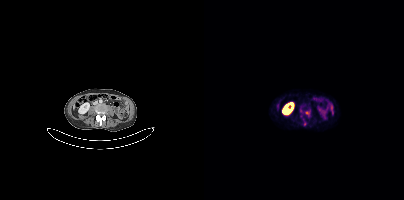
- Left: CT. Right: PSMA PET, same axial level, 68Ga-PSMA tracer
- PET matrix 200×200, 4.1 mm in-plane voxel size
Findings: Coordinates are pixels of the whole 404×200 image, on the PET (right) panel. PSMA-avid tumor lesion bounding box (x1, y1, x2, y2): x1=304 y1=121 x2=306 y2=125.